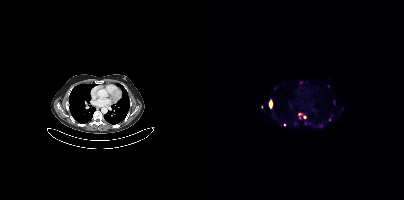
Left: CT. Right: PSMA PET, same axial level, 68Ga tracer. Slice 280 of 411. PET matrix 200×200, 4.1 mm in-plane voxel size. Coordinates are pixels of the whole 404×200 image, on the PET (right) panel. (showing 7 of 8 foci) PSMA-avid tumor lesion bounding boxes (x1, y1, x2, y2): x1=298 y1=113 x2=305 y2=118; x1=269 y1=101 x2=272 y2=108. Small PSMA-avid foci (2 to 4 PET voxels across) near (center x, center y): (275, 88); (261, 107); (329, 119); (284, 124); (300, 82).